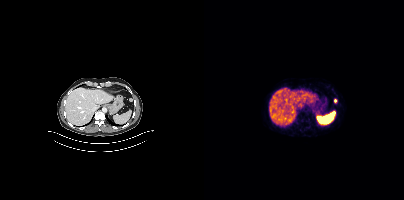
- Left: CT. Right: PSMA PET, same axial level, 68Ga-PSMA tracer
- acquired on Siemens Biograph mCT Flow 20
Findings: Coordinates are pixels of the whole 404×200 image, on the PET (right) panel. Small PSMA-avid focus (2 to 4 PET voxels across) near (center x, center y): (335, 100).